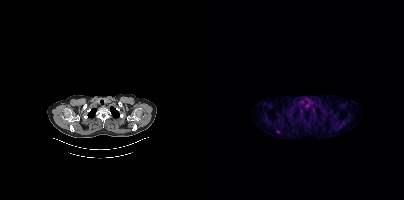
- Left: CT. Right: PSMA PET, same axial level, 68Ga-PSMA tracer
- acquired on Siemens Biograph mCT Flow 20
- slice position z = -499 mm
- PET matrix 200×200, 4.1 mm in-plane voxel size
Findings: Only PSMA-avid lesion pieces thinner than 2 PET voxels on this slice (not listed).